Technique: Two-panel axial: CT | PSMA PET, 18F-PSMA tracer. acquired on Siemens Biograph mCT Flow 20. PET matrix 200×200, 4.1 mm in-plane voxel size.
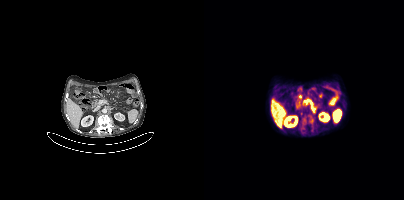
Findings: Coordinates are pixels of the whole 404×200 image, on the PET (right) panel. PSMA-avid tumor lesion bounding boxes (x0, y0)-(x1, y1): (303, 118)-(312, 126) | (298, 94)-(302, 99) | (302, 107)-(306, 110). Small PSMA-avid foci (2 to 4 PET voxels across) near (center x, center y): (320, 95) | (301, 113) | (306, 102).